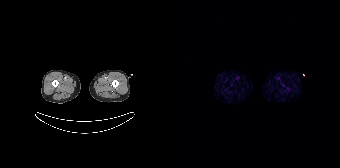
{"modality":"PSMA PET/CT","view":"axial","tracer":"68Ga-PSMA","image_size":[340,168],"boxes_on":"pet_panel","coord_format":"x0,y0,x1,y1","psma_avid_lesions":false}